Paired axial CT (left) and PSMA PET (right), 68Ga-PSMA tracer. Acquired on GE Discovery 690. PET matrix 256×256, 2.7 mm in-plane voxel size.
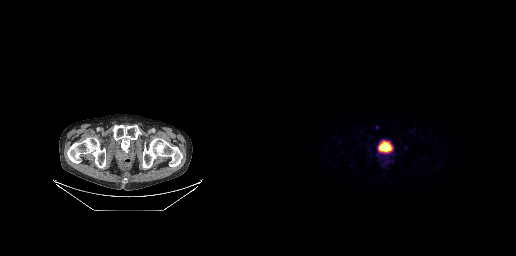
Only PSMA-avid lesion pieces thinner than 2 PET voxels on this slice (not listed).